Two-panel axial: CT | PSMA PET, [18F]PSMA-1007 tracer. Slice position z = -150 mm. PET matrix 256×256, 2.7 mm in-plane voxel size.
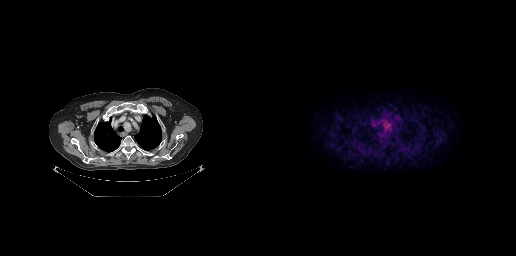
Coordinates are pixels of the whole 516×256 image, on the PET (right) panel. PSMA-avid tumor lesion bounding boxes:
| # | x0 | y0 | x1 | y1 |
|---|---|---|---|---|
| 1 | 382 | 120 | 391 | 130 |